Technique: Left: CT. Right: PSMA PET, same axial level, 18F tracer. slice 224 of 403.
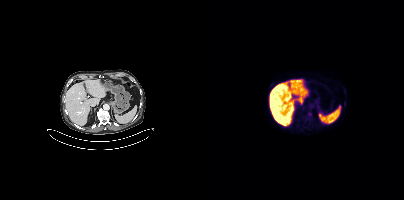
Findings: Coordinates are pixels of the whole 404×200 image, on the PET (right) panel. Small PSMA-avid focus (2 to 4 PET voxels across) near (center x, center y): (271, 85).